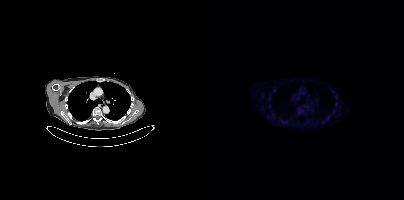
modality: PSMA PET/CT | tracer: 18F-PSMA | view: axial
Coordinates are pixels of the whole 404×200 image, on the PET (right) panel. (showing 2 of 3 foci) Small PSMA-avid foci (2 to 4 PET voxels across) near (center x, center y): (301, 110); (336, 103).